modality: PSMA PET/CT | tracer: [18F]PSMA-1007 | view: axial | PET matrix: 200×200
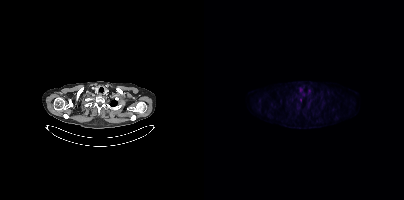
Coordinates are pixels of the whole 404×200 image, on the PET (right) panel. (showing 1 of 2 foci) Small PSMA-avid focus (2 to 4 PET voxels across) near (center x, center y): (300, 100).